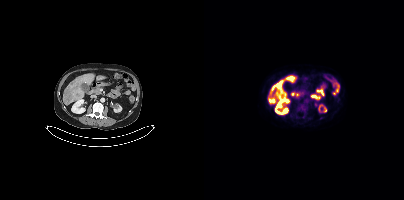
Findings: Coordinates are pixels of the whole 404×200 image, on the PET (right) panel. (showing 1 of 2 foci) PSMA-avid tumor lesion bounding box (x0, y0)-(x1, y1): (276, 82)-(281, 87).
Technique: Paired axial CT (left) and PSMA PET (right), 18F tracer. acquired on Siemens Biograph mCT Flow 20.